Two-panel axial: CT | PSMA PET, [68Ga]Ga-PSMA-11 tracer. PET matrix 168×168, 4.1 mm in-plane voxel size.
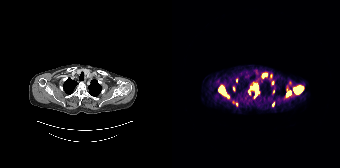
Coordinates are pixels of the whole 340×168 image, on the PET (right) panel. (showing 10 of 15 foci) PSMA-avid tumor lesion bounding boxes (x1, y1, x2, y2): x1=293 y1=87 x2=303 y2=93 / x1=219 y1=87 x2=225 y2=94 / x1=253 y1=84 x2=258 y2=90 / x1=286 y1=91 x2=291 y2=96. Small PSMA-avid foci (2 to 4 PET voxels across) near (center x, center y): (271, 75) / (264, 75) / (233, 88) / (236, 80) / (256, 93) / (227, 95).